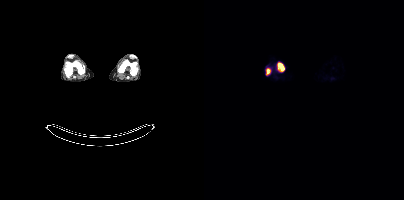
- Left: CT. Right: PSMA PET, same axial level, 18F-PSMA tracer
- acquired on Siemens Biograph mCT Flow 20
- slice position z = -1425 mm
Findings: Coordinates are pixels of the whole 404×200 image, on the PET (right) panel. PSMA-avid tumor lesion bounding boxes (x1, y1, x2, y2): x1=278 y1=63 x2=284 y2=71 | x1=266 y1=69 x2=269 y2=74.